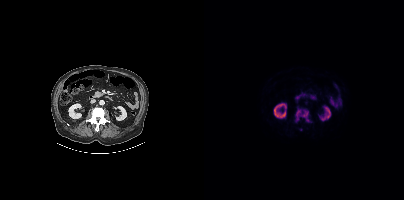
Coordinates are pixels of the whole 404×200 image, on the PET (right) panel. (showing 1 of 2 foci) PSMA-avid tumor lesion bounding box (x0, y0)-(x1, y1): (295, 108)-(309, 122). Left: CT. Right: PSMA PET, same axial level, 18F tracer. Acquired on Siemens Biograph mCT Flow 20. PET matrix 200×200, 4.1 mm in-plane voxel size.